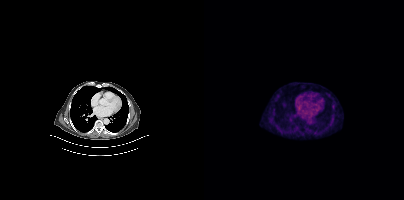
This slice has no annotated PSMA-avid lesion.